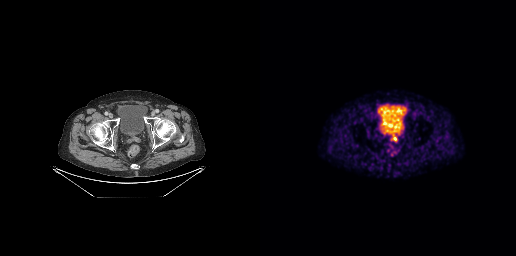
modality: PSMA PET/CT | tracer: 68Ga | view: axial | PET matrix: 256×256
Coordinates are pixels of the whole 516×256 image, on the PET (right) panel. Small PSMA-avid focus (2 to 4 PET voxels across) near (center x, center y): (394, 138).